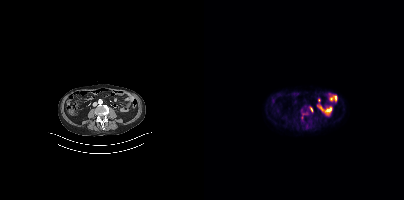
modality: PSMA PET/CT | tracer: 18F | view: axial | PET matrix: 200×200
Coordinates are pixels of the whole 404×200 image, on the PET (right) panel. (showing 2 of 3 foci) PSMA-avid tumor lesion bounding box (x0,y0,x1,y1): [310,107,312,111]. Small PSMA-avid focus (2 to 4 PET voxels across) near (center x, center y): (303, 113).